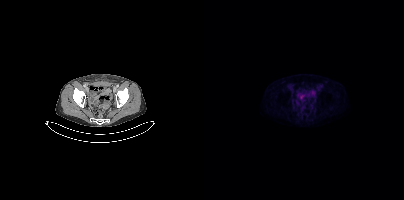
No PSMA-avid tumor lesions on this slice. Two-panel axial: CT | PSMA PET, 18F tracer. Slice 83 of 448. PET matrix 200×200, 4.1 mm in-plane voxel size.